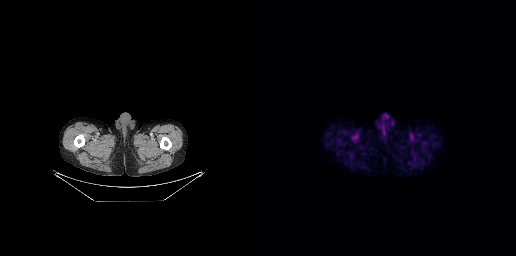
{"modality":"PSMA PET/CT","view":"axial","tracer":"18F","image_size":[516,256],"boxes_on":"pet_panel","coord_format":"x0,y0,x1,y1","psma_avid_lesions":false}